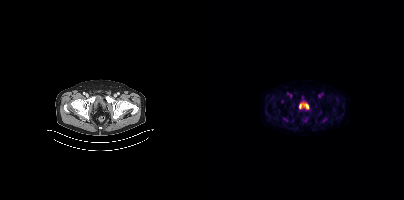
{"modality":"PSMA PET/CT","view":"axial","tracer":"[18F]PSMA-1007","image_size":[404,200],"boxes_on":"pet_panel","coord_format":"x0,y0,x1,y1","lesion_bboxes":[[283,117,288,121],[322,118,326,122]],"small_foci_centers":[[282,101]]}